Two-panel axial: CT | PSMA PET, 18F-PSMA tracer. Acquired on Siemens Biograph mCT Flow 20. PET matrix 200×200, 4.1 mm in-plane voxel size.
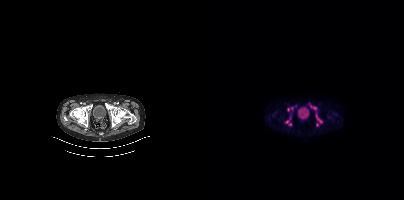
Coordinates are pixels of the whole 404×200 image, on the PET (right) panel. (showing 6 of 8 foci) PSMA-avid tumor lesion bounding boxes (x0, y0)-(x1, y1): (308, 103)-(317, 116) / (316, 118)-(322, 126) / (285, 119)-(291, 126) / (301, 114)-(306, 119) / (287, 106)-(293, 111). Small PSMA-avid focus (2 to 4 PET voxels across) near (center x, center y): (295, 106).